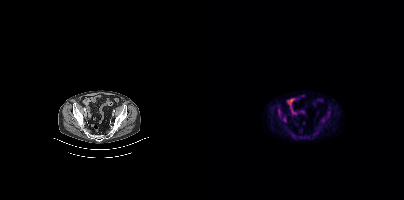
{"modality":"PSMA PET/CT","view":"axial","tracer":"18F","image_size":[404,200],"boxes_on":"pet_panel","coord_format":"x0,y0,x1,y1","lesion_bboxes":[[320,117,327,123],[327,111,330,116],[278,108,280,114],[282,119,286,122]]}